modality: PSMA PET/CT | tracer: 18F-PSMA | view: axial | PET matrix: 200×200
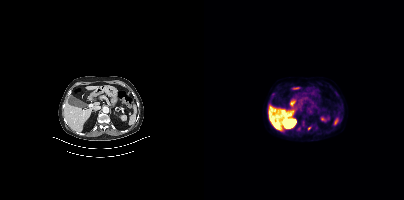
Coordinates are pixels of the whole 404×200 image, on the PET (right) panel. Small PSMA-avid foci (2 to 4 PET voxels across) near (center x, center y): (298, 128) (273, 94) (309, 128).